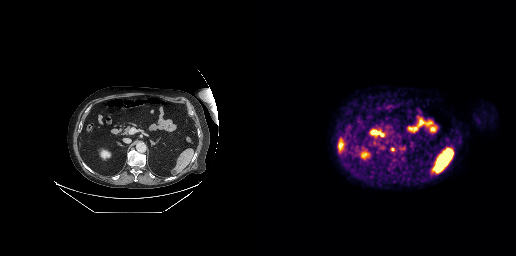
Coordinates are pixels of the whole 516×256 image, on the PET (right) panel. PSMA-avid tumor lesion bounding box (x1, y1, x2, y2): x1=391 y1=147 x2=394 y2=151.